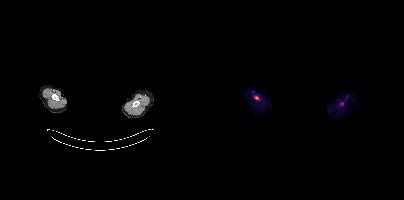
{"modality":"PSMA PET/CT","view":"axial","tracer":"18F","image_size":[404,200],"boxes_on":"pet_panel","coord_format":"x0,y0,x1,y1","lesion_bboxes":[],"small_foci_centers":[[256,97]],"de-identification":"head region blanked (face removed)"}